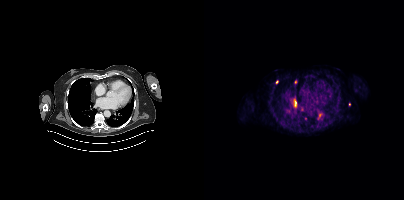
Two-panel axial: CT | PSMA PET, 68Ga tracer. Coordinates are pixels of the whole 404×200 image, on the PET (right) panel. Small PSMA-avid foci (2 to 4 PET voxels across) near (center x, center y): (295, 81), (277, 82), (295, 102), (295, 105).